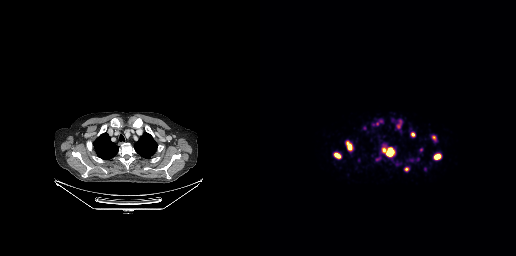
Findings: Coordinates are pixels of the whole 516×256 image, on the PET (right) panel. (showing 7 of 8 foci) PSMA-avid tumor lesion bounding boxes (x1, y1, x2, y2): x1=382 y1=148 x2=392 y2=155 / x1=397 y1=119 x2=402 y2=126 / x1=434 y1=154 x2=440 y2=159 / x1=348 y1=144 x2=351 y2=149 / x1=335 y1=153 x2=340 y2=158 / x1=411 y1=132 x2=415 y2=136 / x1=404 y1=167 x2=409 y2=171.
- Paired axial CT (left) and PSMA PET (right), 68Ga tracer
- acquired on GE Discovery 690
- PET matrix 256×256, 2.7 mm in-plane voxel size